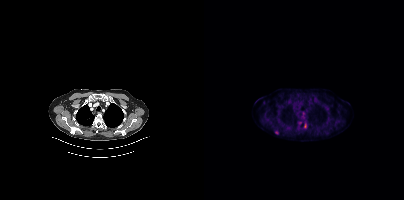
Coordinates are pixels of the whole 404×200 image, on the PET (right) panel. (showing 3 of 4 foci) Small PSMA-avid foci (2 to 4 PET voxels across) near (center x, center y): (276, 132) | (305, 125) | (288, 127).